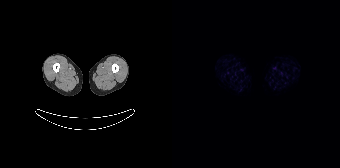
Technique: Paired axial CT (left) and PSMA PET (right), 18F tracer. acquired on Siemens Biograph 64-4R TruePoint. PET matrix 168×168, 4.1 mm in-plane voxel size.
Findings: No tumor lesions annotated on this slice.